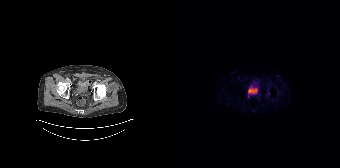
{"image_size":[340,168],"boxes_on":"pet_panel","coord_format":"x0,y0,x1,y1","lesion_bboxes":[],"small_foci_centers":[[248,96]],"modality":"PSMA PET/CT","view":"axial","tracer":"18F"}